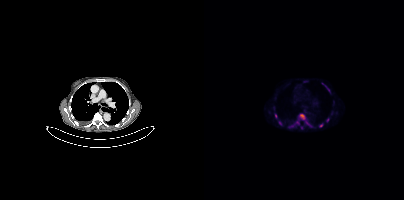
- Two-panel axial: CT | PSMA PET, 18F tracer
- acquired on Siemens Biograph mCT Flow 20
- slice 242 of 354
- PET matrix 200×200, 4.1 mm in-plane voxel size
Findings: Coordinates are pixels of the whole 404×200 image, on the PET (right) panel. (showing 8 of 10 foci) PSMA-avid tumor lesion bounding box (x0, y0)-(x1, y1): (299, 114)-(305, 119). Small PSMA-avid foci (2 to 4 PET voxels across) near (center x, center y): (320, 125) / (275, 115) / (280, 123) / (328, 90) / (327, 120) / (310, 125) / (306, 122).